modality: PSMA PET/CT | tracer: 18F-PSMA | view: axial | PET matrix: 200×200
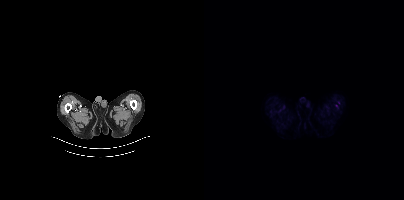
No PSMA-avid tumor lesions on this slice.